modality: PSMA PET/CT | tracer: 18F-PSMA | view: axial | PET matrix: 200×200
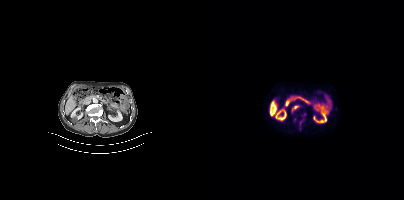
Coordinates are pixels of the whole 404×200 image, on the PET (right) panel. PSMA-avid tumor lesion bounding boxes (x0, y0)-(x1, y1): (291, 105)-(299, 112) | (300, 120)-(302, 125).